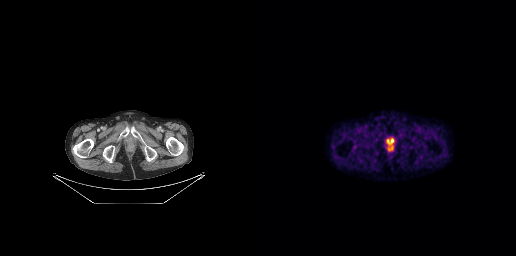
modality: PSMA PET/CT | tracer: 18F | view: axial
Coordinates are pixels of the whole 516×256 image, on the PET (right) panel. (showing 1 of 2 foci) PSMA-avid tumor lesion bounding box (x0, y0)-(x1, y1): (385, 138)-(390, 145).